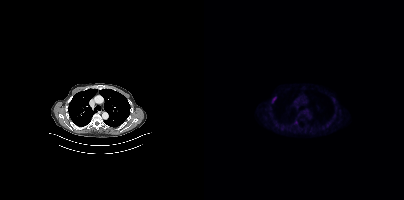
Paired axial CT (left) and PSMA PET (right), [18F]PSMA-1007 tracer. Acquired on Siemens Biograph mCT Flow 20.
Coordinates are pixels of the whole 404×200 image, on the PET (right) panel. PSMA-avid tumor lesion bounding boxes:
| # | x0 | y0 | x1 | y1 |
|---|---|---|---|---|
| 1 | 272 | 97 | 276 | 102 |